Paired axial CT (left) and PSMA PET (right), 18F-PSMA tracer. Acquired on GE Discovery 690. Slice position z = -431 mm.
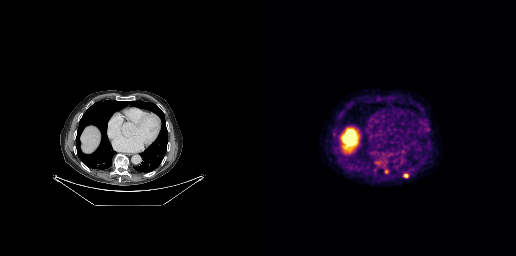
Coordinates are pixels of the whole 516×256 image, on the PET (right) panel. PSMA-avid tumor lesion bounding boxes:
| # | x0 | y0 | x1 | y1 |
|---|---|---|---|---|
| 1 | 375 | 160 | 380 | 164 |
| 2 | 404 | 174 | 408 | 177 |
Small PSMA-avid focus (2 to 4 PET voxels across) near (center x, center y): (386, 171).